Paired axial CT (left) and PSMA PET (right), [18F]PSMA-1007 tracer. PET matrix 256×256, 2.7 mm in-plane voxel size.
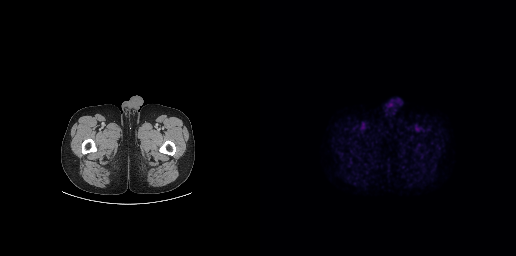
No tumor lesions annotated on this slice.